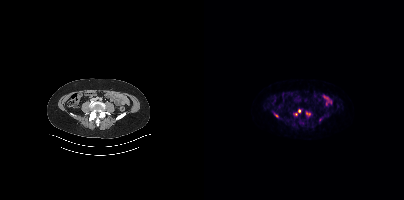
Coordinates are pixels of the whole 404×200 image, on the PET (right) panel. (showing 2 of 3 foci) Small PSMA-avid foci (2 to 4 PET voxels across) near (center x, center y): (299, 110); (276, 115).